- Paired axial CT (left) and PSMA PET (right), 18F tracer
- slice position z = -1006 mm
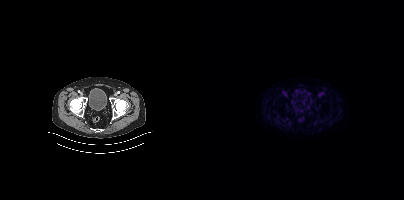
Findings: No tumor lesions annotated on this slice.